Face de-identified by blanking a block of the head. Paired axial CT (left) and PSMA PET (right), [18F]PSMA-1007 tracer. Slice position z = -868 mm.
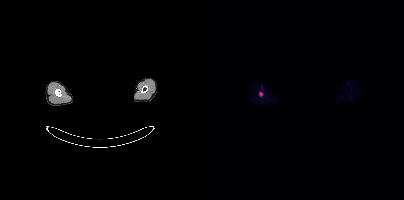
Coordinates are pixels of the whole 404×200 image, on the PET (right) panel. PSMA-avid tumor lesion bounding box (x1, y1, x2, y2): x1=259 y1=92 x2=263 y2=96.